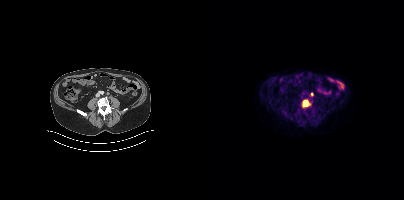
modality: PSMA PET/CT | tracer: [18F]PSMA-1007 | view: axial | PET matrix: 200×200
Coordinates are pixels of the whole 404×200 image, on the PET (right) panel. (showing 1 of 3 foci) PSMA-avid tumor lesion bounding box (x1, y1, x2, y2): x1=302 y1=100 x2=310 y2=107.